Left: CT. Right: PSMA PET, same axial level, 18F tracer. Slice 123 of 263. PET matrix 256×256, 2.7 mm in-plane voxel size.
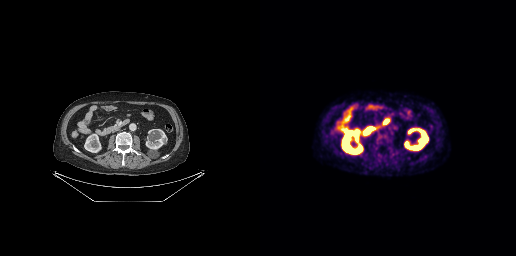
Negative for PSMA-avid disease on this slice.